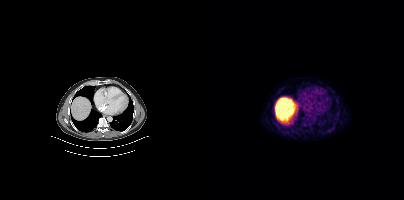
{"modality":"PSMA PET/CT","view":"axial","tracer":"[18F]PSMA-1007","image_size":[404,200],"boxes_on":"pet_panel","coord_format":"x0,y0,x1,y1","psma_avid_lesions":false}